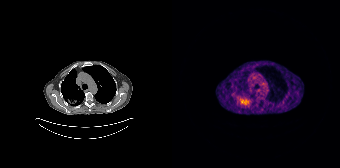
Findings: Coordinates are pixels of the whole 340×168 image, on the PET (right) panel. PSMA-avid tumor lesion bounding box (x1, y1, x2, y2): x1=240 y1=97 x2=249 y2=106.
- Left: CT. Right: PSMA PET, same axial level, 68Ga-PSMA tracer
- acquired on Siemens Biograph 64-4R TruePoint